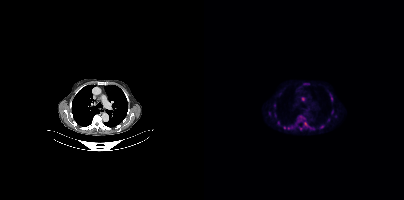
modality: PSMA PET/CT | tracer: [18F]PSMA-1007 | view: axial | PET matrix: 200×200
Coordinates are pixels of the whole 404×200 image, on the PET (right) panel. (showing 12 of 14 foci) PSMA-avid tumor lesion bounding boxes (x0,y0,x1,y1): [304,122,307,126], [330,93,332,98], [288,127,292,129]. Small PSMA-avid foci (2 to 4 PET voxels across) near (center x, center y): (302, 98), (269, 113), (274, 105), (275, 114), (322, 126), (284, 127), (300, 128), (300, 116), (278, 122).